- Paired axial CT (left) and PSMA PET (right), [18F]PSMA-1007 tracer
- PET matrix 200×200, 4.1 mm in-plane voxel size
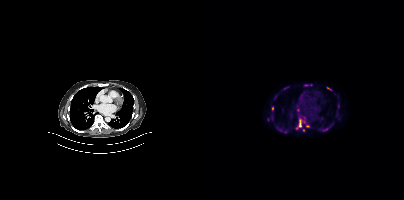
Findings: Coordinates are pixels of the whole 404×200 image, on the PET (right) panel. (showing 8 of 11 foci) PSMA-avid tumor lesion bounding boxes (x1, y1, x2, y2): x1=296 y1=119 x2=301 y2=129; x1=322 y1=127 x2=329 y2=131; x1=327 y1=87 x2=331 y2=90. Small PSMA-avid foci (2 to 4 PET voxels across) near (center x, center y): (304, 121); (307, 126); (272, 107); (338, 105); (285, 131).